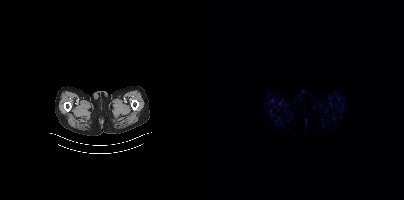
{"modality":"PSMA PET/CT","view":"axial","tracer":"18F-PSMA","image_size":[404,200],"boxes_on":"pet_panel","coord_format":"x0,y0,x1,y1","psma_avid_lesions":false}